Technique: Left: CT. Right: PSMA PET, same axial level, 18F tracer. PET matrix 200×200, 4.1 mm in-plane voxel size.
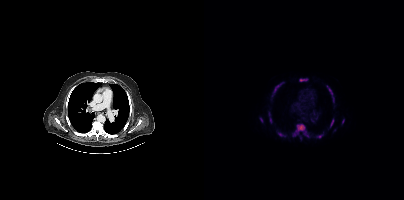
Findings: Coordinates are pixels of the whole 404×200 image, on the PET (right) panel. (showing 12 of 14 foci) PSMA-avid tumor lesion bounding boxes (x1, y1, x2, y2): x1=292 y1=123 x2=306 y2=136; x1=326 y1=85 x2=334 y2=102; x1=278 y1=132 x2=285 y2=136; x1=330 y1=119 x2=333 y2=127; x1=300 y1=79 x2=307 y2=81; x1=317 y1=135 x2=322 y2=138; x1=272 y1=90 x2=275 y2=96; x1=342 y1=119 x2=344 y2=123. Small PSMA-avid foci (2 to 4 PET voxels across) near (center x, center y): (261, 119); (269, 113); (300, 137); (307, 135).